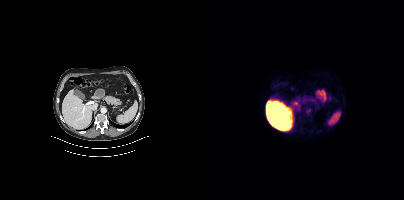
This slice has no annotated PSMA-avid lesion.
modality: PSMA PET/CT | tracer: [18F]PSMA-1007 | view: axial